Two-panel axial: CT | PSMA PET, 18F-PSMA tracer. Slice 601 of 963.
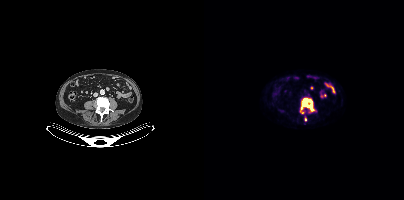
Coordinates are pixels of the whole 404×200 image, on the PET (right) panel. PSMA-avid tumor lesion bounding boxes:
| # | x0 | y0 | x1 | y1 |
|---|---|---|---|---|
| 1 | 300 | 98 | 313 | 112 |
Small PSMA-avid focus (2 to 4 PET voxels across) near (center x, center y): (305, 119).